Technique: Paired axial CT (left) and PSMA PET (right), 68Ga tracer. PET matrix 168×168, 4.1 mm in-plane voxel size.
Note: A rectangular block over the head has been blanked out for de-identification.
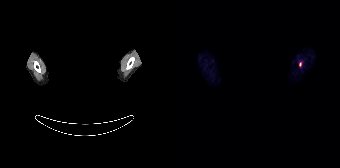
Findings: Coordinates are pixels of the whole 340×168 image, on the PET (right) panel. PSMA-avid tumor lesion bounding box (x0, y0)-(x1, y1): (299, 62)-(301, 66).